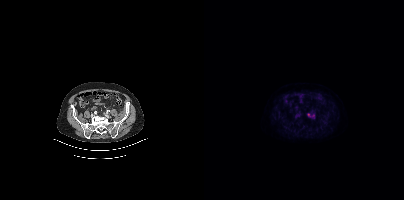
Findings: Coordinates are pixels of the whole 404×200 image, on the PET (right) panel. Small PSMA-avid foci (2 to 4 PET voxels across) near (center x, center y): (309, 115) / (298, 116).
Technique: Left: CT. Right: PSMA PET, same axial level, 18F tracer. slice position z = -734 mm. PET matrix 200×200, 4.1 mm in-plane voxel size.